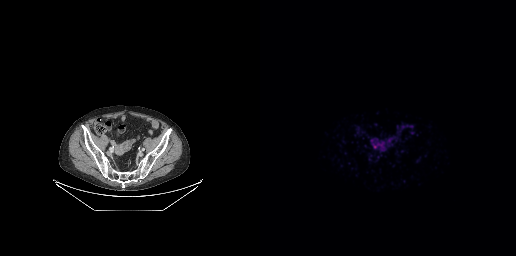
- Paired axial CT (left) and PSMA PET (right), [68Ga]Ga-PSMA-11 tracer
- slice 81 of 263
- PET matrix 256×256, 2.7 mm in-plane voxel size
Findings: No tumor lesions annotated on this slice.